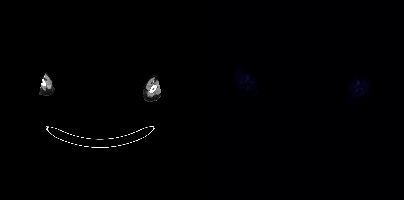
{"modality":"PSMA PET/CT","view":"axial","tracer":"[18F]PSMA-1007","image_size":[404,200],"boxes_on":"pet_panel","coord_format":"x0,y0,x1,y1","redaction":"face masked with black rectangle","psma_avid_lesions":false}